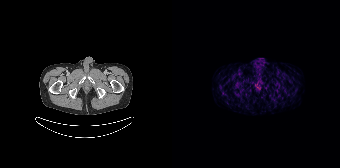
{"modality":"PSMA PET/CT","view":"axial","tracer":"68Ga-PSMA","image_size":[340,168],"boxes_on":"pet_panel","coord_format":"x0,y0,x1,y1","psma_avid_lesions":false}